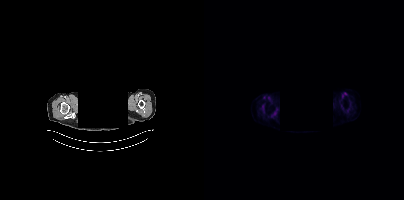
A rectangle over the head was blacked out to remove identifiable facial features. Left: CT. Right: PSMA PET, same axial level, [18F]PSMA-1007 tracer. Acquired on Siemens Biograph mCT Flow 20. No tumor lesions annotated on this slice.